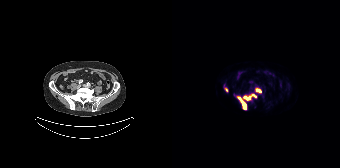
Coordinates are pixels of the whole 340×168 image, on the PET (right) panel. PSMA-avid tumor lesion bounding boxes:
| # | x0 | y0 | x1 | y1 |
|---|---|---|---|---|
| 1 | 237 | 93 | 256 | 109 |
| 2 | 255 | 88 | 261 | 93 |
Small PSMA-avid focus (2 to 4 PET voxels across) near (center x, center y): (226, 89).
Paired axial CT (left) and PSMA PET (right), 18F tracer.